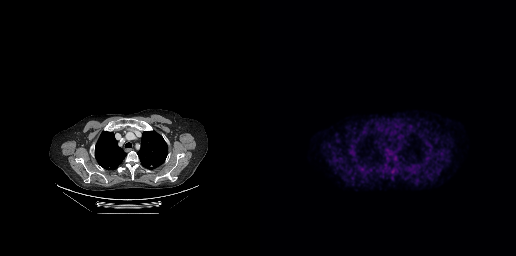
{"modality":"PSMA PET/CT","view":"axial","tracer":"18F","image_size":[516,256],"boxes_on":"pet_panel","coord_format":"x0,y0,x1,y1","psma_avid_lesions":false}